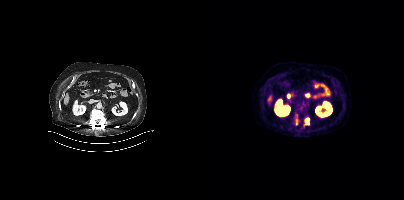
Coordinates are pixels of the whole 404×200 image, on the PET (right) panel. PSMA-avid tumor lesion bounding boxes (x1, y1, x2, y2): x1=295 y1=115 x2=298 y2=125 / x1=306 y1=119 x2=309 y2=124. Small PSMA-avid focus (2 to 4 PET voxels across) near (center x, center y): (304, 125).
modality: PSMA PET/CT | tracer: 18F-PSMA | view: axial